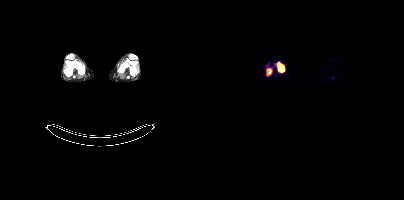
{"image_size":[404,200],"boxes_on":"pet_panel","coord_format":"x0,y0,x1,y1","lesion_bboxes":[[277,62,284,72],[266,69,271,75]],"modality":"PSMA PET/CT","view":"axial","tracer":"18F-PSMA"}